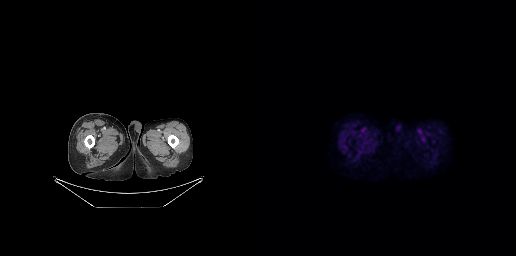
No tumor lesions annotated on this slice.